modality: PSMA PET/CT | tracer: [68Ga]Ga-PSMA-11 | view: axial | PET matrix: 200×200
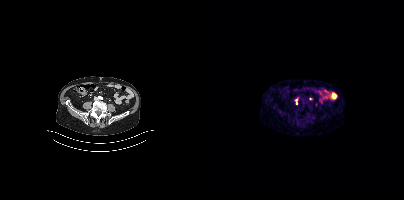
Coordinates are pixels of the whole 404×200 image, on the PET (right) panel. Small PSMA-avid foci (2 to 4 PET voxels across) near (center x, center y): (296, 99) / (310, 98) / (296, 103).